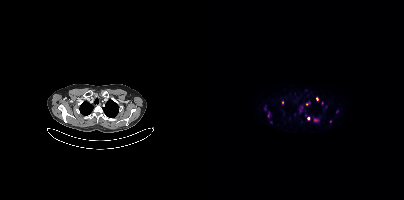
- Paired axial CT (left) and PSMA PET (right), 68Ga tracer
- acquired on Siemens Biograph mCT Flow 20
- PET matrix 200×200, 4.1 mm in-plane voxel size
Findings: Coordinates are pixels of the whole 404×200 image, on the PET (right) panel. (showing 7 of 10 foci) PSMA-avid tumor lesion bounding box (x1, y1, x2, y2): x1=314 y1=119 x2=318 y2=121. Small PSMA-avid foci (2 to 4 PET voxels across) near (center x, center y): (265, 107) / (317, 99) / (282, 101) / (308, 118) / (330, 121) / (336, 111).